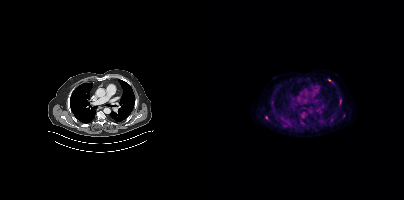
{"modality":"PSMA PET/CT","view":"axial","tracer":"[18F]PSMA-1007","image_size":[404,200],"boxes_on":"pet_panel","coord_format":"x0,y0,x1,y1","lesion_bboxes":[[301,112,305,117],[339,98,341,104],[330,118,333,122]],"small_foci_centers":[[329,80],[266,117],[344,116],[302,122]]}